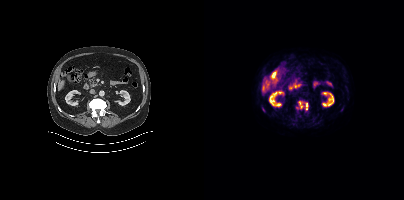
Coordinates are pixels of the whole 404×200 image, on the PET (right) panel. (showing 1 of 2 foci) PSMA-avid tumor lesion bounding box (x0, y0)-(x1, y1): (298, 101)-(308, 109).